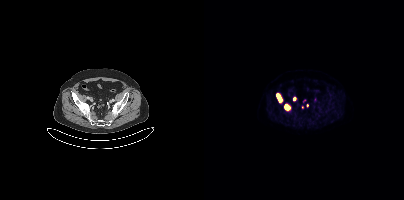
Coordinates are pixels of the whole 404×200 image, on the PET (right) panel. (showing 3 of 5 foci) PSMA-avid tumor lesion bounding boxes (x0,y0,x1,y1): [285,104,289,110]; [277,94,281,101]. Small PSMA-avid focus (2 to 4 PET voxels across) near (center x, center y): (294, 98).